modality: PSMA PET/CT | tracer: [18F]PSMA-1007 | view: axial | PET matrix: 256×256
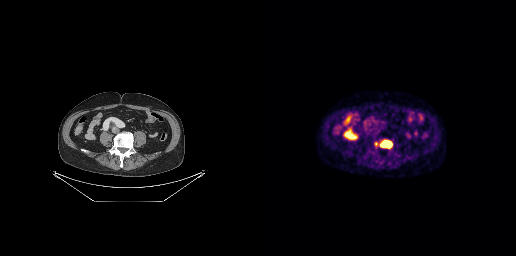
Coordinates are pixels of the whole 516×256 image, on the PET (right) panel. PSMA-avid tumor lesion bounding box (x1, y1, x2, y2): x1=383 y1=142 x2=390 y2=147.